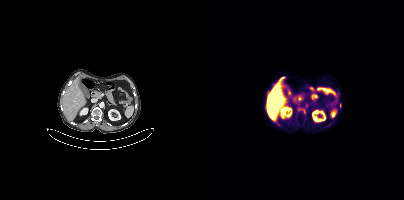
{"modality":"PSMA PET/CT","view":"axial","tracer":"18F","image_size":[404,200],"boxes_on":"pet_panel","coord_format":"x0,y0,x1,y1","lesion_bboxes":[[298,108,305,113]],"small_foci_centers":[[340,105]]}